Technique: Two-panel axial: CT | PSMA PET, [18F]PSMA-1007 tracer. acquired on Siemens Biograph 64-4R TruePoint. PET matrix 168×168, 4.1 mm in-plane voxel size.
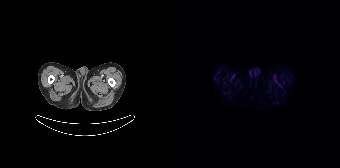
Findings: No PSMA-avid tumor lesions on this slice.